modality: PSMA PET/CT | tracer: 68Ga-PSMA | view: axial | PET matrix: 256×256
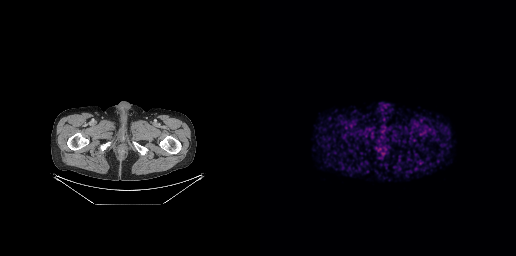
No PSMA-avid tumor lesions on this slice.